modality: PSMA PET/CT | tracer: 18F | view: axial | PET matrix: 200×200
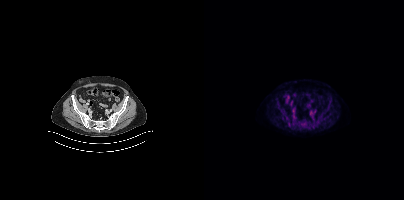
Coordinates are pixels of the whole 404×200 image, on the PET (right) panel. PSMA-avid tumor lesion bounding box (x0,y0,x1,y1): [292,109,295,113]. Small PSMA-avid focus (2 to 4 PET voxels across) near (center x, center y): (291, 105).